Two-panel axial: CT | PSMA PET, [68Ga]Ga-PSMA-11 tracer. Acquired on GE Discovery 690. PET matrix 256×256, 2.7 mm in-plane voxel size.
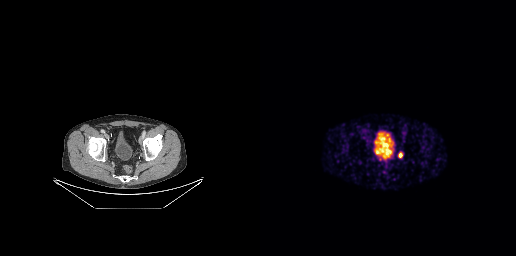
Coordinates are pixels of the whole 516×256 image, on the PET (right) panel. PSMA-avid tumor lesion bounding box (x0, y0)-(x1, y1): (398, 153)-(402, 157).